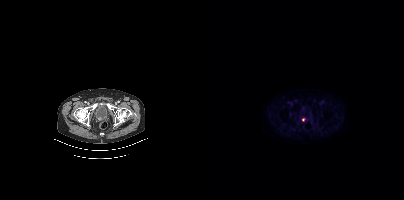
Coordinates are pixels of the whole 404×200 image, on the PET (right) panel. PSMA-avid tumor lesion bounding box (x1, y1, x2, y2): x1=302 y1=118 x2=306 y2=121.